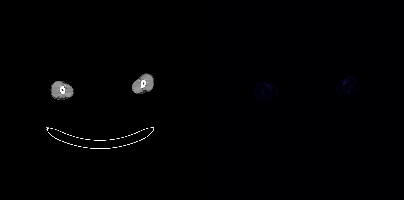
{"image_size":[404,200],"boxes_on":"pet_panel","coord_format":"x0,y0,x1,y1","psma_avid_lesions":false,"modality":"PSMA PET/CT","view":"axial","tracer":"68Ga-PSMA","redaction":"rectangular block over head set to black"}